Two-panel axial: CT | PSMA PET, 18F-PSMA tracer. Slice position z = -926 mm. PET matrix 200×200, 4.1 mm in-plane voxel size.
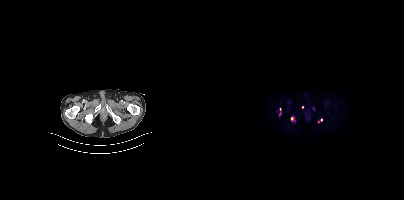
Coordinates are pixels of the whole 404×200 image, on the PET (right) panel. (showing 3 of 4 foci) PSMA-avid tumor lesion bounding box (x0, y0)-(x1, y1): (318, 119)-(322, 122). Small PSMA-avid foci (2 to 4 PET voxels across) near (center x, center y): (291, 118); (302, 106).